Paired axial CT (left) and PSMA PET (right), 18F-PSMA tracer. Acquired on Siemens Biograph mCT Flow 20. PET matrix 200×200, 4.1 mm in-plane voxel size.
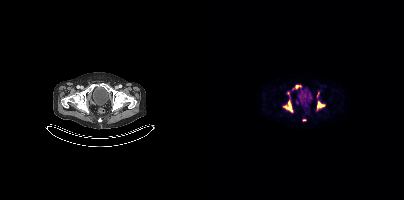
Coordinates are pixels of the whole 404×200 image, on the PET (right) panel. PSMA-avid tumor lesion bounding boxes (partial; 4 more foci not listed):
| # | x0 | y0 | x1 | y1 |
|---|---|---|---|---|
| 1 | 283 | 100 | 292 | 111 |
| 2 | 317 | 101 | 324 | 107 |
| 3 | 295 | 85 | 300 | 88 |
Small PSMA-avid focus (2 to 4 PET voxels across) near (center x, center y): (318, 94).